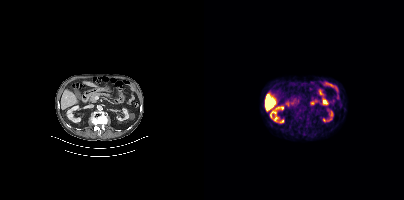
Negative for PSMA-avid disease on this slice.